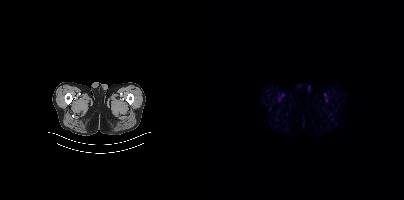
Negative for PSMA-avid disease on this slice.